Left: CT. Right: PSMA PET, same axial level, 18F tracer. Acquired on Siemens Biograph mCT Flow 20. Slice position z = -587 mm.
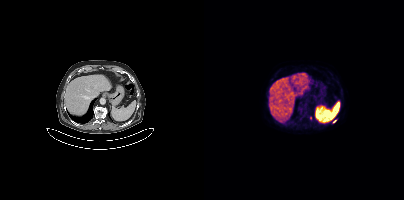
Coordinates are pixels of the whole 404×200 image, on the PET (right) panel. Small PSMA-avid focus (2 to 4 PET voxels across) near (center x, center y): (334, 121).